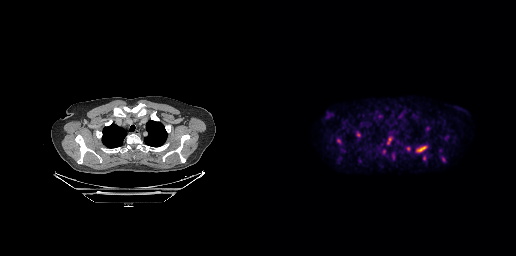
{"modality":"PSMA PET/CT","view":"axial","tracer":"[18F]PSMA-1007","image_size":[516,256],"boxes_on":"pet_panel","coord_format":"x0,y0,x1,y1","partial":true,"lesion_bboxes":[[416,145,427,152],[387,137,391,144]],"small_foci_centers":[[338,140],[408,148],[424,158],[443,159],[358,134]]}